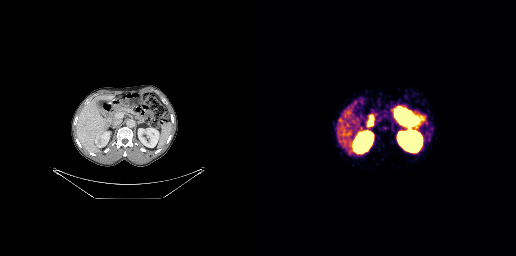
{"modality":"PSMA PET/CT","view":"axial","tracer":"68Ga","image_size":[516,256],"boxes_on":"pet_panel","coord_format":"x0,y0,x1,y1","psma_avid_lesions":false}